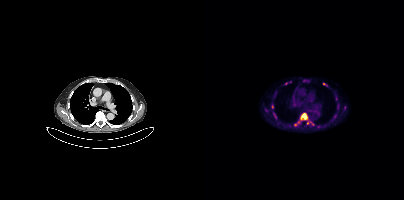
Findings: Coordinates are pixels of the whole 404×200 image, on the PET (right) panel. (showing 6 of 7 foci) PSMA-avid tumor lesion bounding box (x1, y1, x2, y2): x1=300 y1=113 x2=307 y2=119. Small PSMA-avid foci (2 to 4 PET voxels across) near (center x, center y): (324, 84) / (286, 83) / (272, 106) / (307, 122) / (295, 124).
Technique: Left: CT. Right: PSMA PET, same axial level, [18F]PSMA-1007 tracer. slice position z = 170 mm.